Technique: Two-panel axial: CT | PSMA PET, 18F tracer. slice 96 of 393.
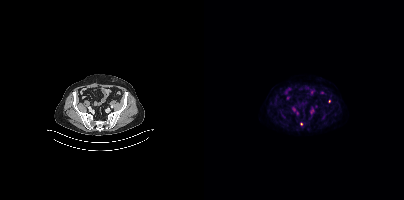
Findings: Coordinates are pixels of the whole 404×200 image, on the PET (right) panel. Small PSMA-avid foci (2 to 4 PET voxels across) near (center x, center y): (329, 101) | (301, 123).